Two-panel axial: CT | PSMA PET, [18F]PSMA-1007 tracer. Acquired on Siemens Biograph mCT Flow 20. PET matrix 200×200, 4.1 mm in-plane voxel size.
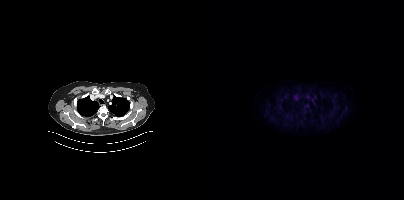
No tumor lesions annotated on this slice.